Technique: Two-panel axial: CT | PSMA PET, 68Ga-PSMA tracer.
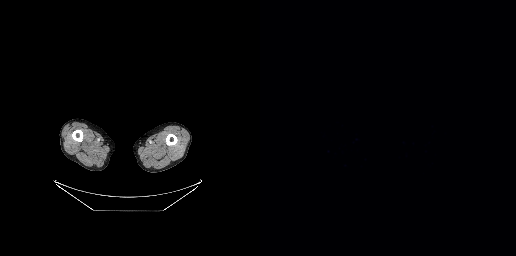
Findings: This slice has no annotated PSMA-avid lesion.